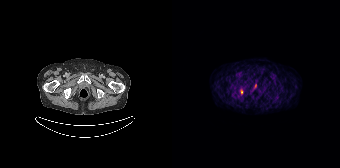
{"modality":"PSMA PET/CT","view":"axial","tracer":"68Ga-PSMA","image_size":[340,168],"boxes_on":"pet_panel","coord_format":"x0,y0,x1,y1","lesion_bboxes":[],"small_foci_centers":[[241,91]]}